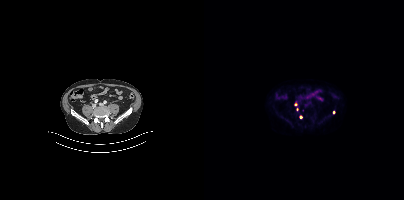
Two-panel axial: CT | PSMA PET, 18F tracer. Acquired on Siemens Biograph mCT Flow 20. Slice 139 of 421. Coordinates are pixels of the whole 404×200 image, on the PET (right) panel. (showing 1 of 2 foci) Small PSMA-avid focus (2 to 4 PET voxels across) near (center x, center y): (300, 116).